modality: PSMA PET/CT | tracer: [18F]PSMA-1007 | view: axial
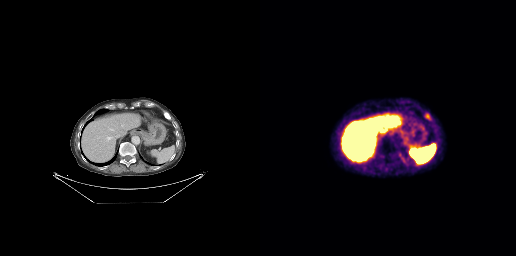
Coordinates are pixels of the whole 516×256 image, on the PET (right) panel. PSMA-avid tumor lesion bounding box (x0,y0,x1,y1): [424,113,430,119].